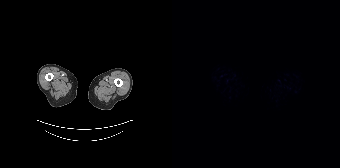
No tumor lesions annotated on this slice. Two-panel axial: CT | PSMA PET, 18F tracer. Acquired on Siemens Biograph 64-4R TruePoint. Slice position z = -1648 mm. PET matrix 168×168, 4.1 mm in-plane voxel size.